Paired axial CT (left) and PSMA PET (right), 68Ga-PSMA tracer. PET matrix 256×256, 2.7 mm in-plane voxel size.
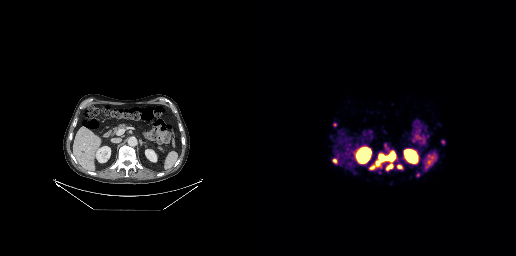
Coordinates are pixels of the whole 516×256 image, on the PET (right) panel. (showing 6 of 8 foci) PSMA-avid tumor lesion bounding boxes (x0, y0)-(x1, y1): (376, 154)-(394, 165) / (386, 163)-(393, 170) / (332, 158)-(337, 163) / (369, 165)-(374, 169) / (398, 165)-(402, 168). Small PSMA-avid focus (2 to 4 PET voxels across) near (center x, center y): (443, 141).